- Two-panel axial: CT | PSMA PET, 18F-PSMA tracer
- PET matrix 200×200, 4.1 mm in-plane voxel size
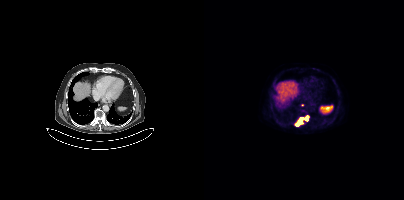
Findings: Coordinates are pixels of the whole 404×200 image, on the PET (right) panel. PSMA-avid tumor lesion bounding box (x0,y0,x1,y1): [295,116,308,126]. Small PSMA-avid focus (2 to 4 PET voxels across) near (center x, center y): (302, 104).